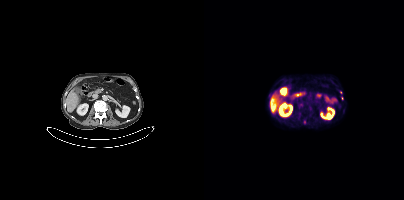
modality: PSMA PET/CT | tracer: [18F]PSMA-1007 | view: axial | PET matrix: 200×200
Coordinates are pixels of the whole 404×200 image, on the PET (right) panel. Small PSMA-avid focus (2 to 4 PET voxels across) near (center x, center y): (342, 98).